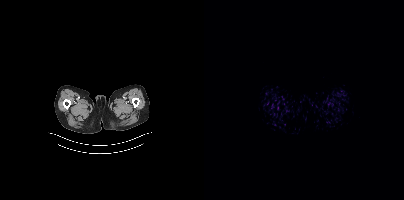
Findings: Negative for PSMA-avid disease on this slice.
Technique: Left: CT. Right: PSMA PET, same axial level, [18F]PSMA-1007 tracer. slice position z = -1649 mm. PET matrix 200×200, 4.1 mm in-plane voxel size.